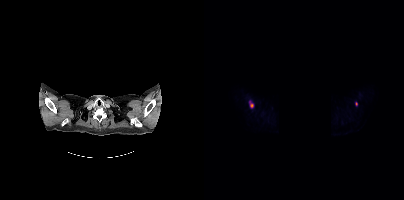
{"modality":"PSMA PET/CT","view":"axial","tracer":"18F","image_size":[404,200],"boxes_on":"pet_panel","coord_format":"x0,y0,x1,y1","deidentification":"region redacted","lesion_bboxes":[[249,101,253,107]],"small_foci_centers":[[356,103]]}